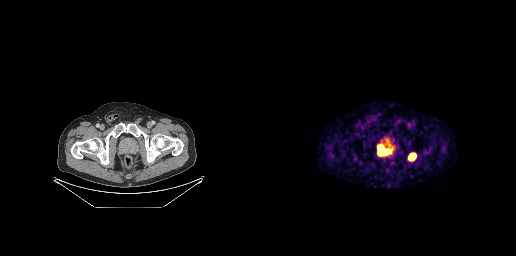
{"image_size":[516,256],"boxes_on":"pet_panel","coord_format":"x0,y0,x1,y1","lesion_bboxes":[[378,144,391,155],[408,152,416,161]],"modality":"PSMA PET/CT","view":"axial","tracer":"68Ga-PSMA"}